Paired axial CT (left) and PSMA PET (right), [18F]PSMA-1007 tracer. Slice position z = -158 mm. PET matrix 200×200, 4.1 mm in-plane voxel size. A rectangular block over the head has been blanked out for de-identification.
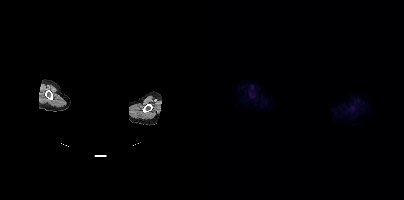
No PSMA-avid tumor lesions on this slice.